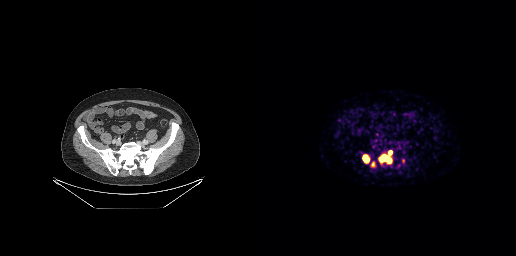
modality: PSMA PET/CT | tracer: 68Ga | view: axial | PET matrix: 256×256
Coordinates are pixels of the whole 516×256 image, on the PET (right) panel. PSMA-avid tumor lesion bounding boxes (x0, y0)-(x1, y1): (379, 150)-(392, 163) | (363, 155)-(369, 162). Small PSMA-avid focus (2 to 4 PET voxels across) near (center x, center y): (372, 163).